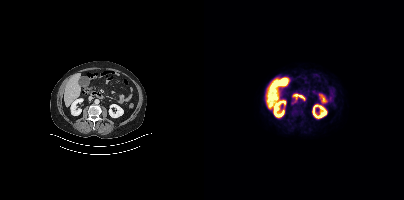
Findings: Negative for PSMA-avid disease on this slice.
- Left: CT. Right: PSMA PET, same axial level, [18F]PSMA-1007 tracer
- PET matrix 200×200, 4.1 mm in-plane voxel size